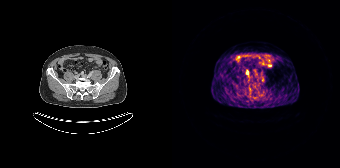
{"modality":"PSMA PET/CT","view":"axial","tracer":"68Ga-PSMA","image_size":[340,168],"boxes_on":"pet_panel","coord_format":"x0,y0,x1,y1","lesion_bboxes":[],"small_foci_centers":[[247,72]]}